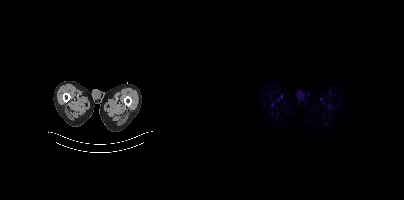
Left: CT. Right: PSMA PET, same axial level, 18F-PSMA tracer. PET matrix 200×200, 4.1 mm in-plane voxel size. This slice has no annotated PSMA-avid lesion.